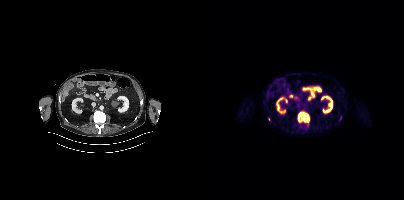
{"modality":"PSMA PET/CT","view":"axial","tracer":"18F-PSMA","image_size":[404,200],"boxes_on":"pet_panel","coord_format":"x0,y0,x1,y1","partial":true,"lesion_bboxes":[[298,112,309,122]]}